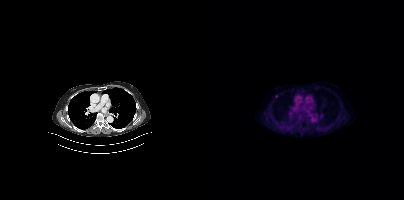
Coordinates are pixels of the whole 404×200 image, on the PET (right) panel. Small PSMA-avid focus (2 to 4 PET voxels across) near (center x, center y): (276, 96). Left: CT. Right: PSMA PET, same axial level, 18F tracer.